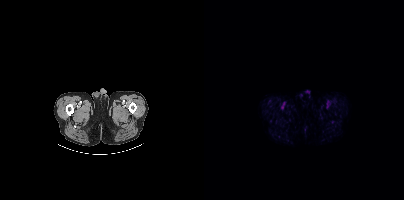
modality: PSMA PET/CT | tracer: [18F]PSMA-1007 | view: axial | PET matrix: 200×200
This slice has no annotated PSMA-avid lesion.